Paired axial CT (left) and PSMA PET (right), [18F]PSMA-1007 tracer. Acquired on Siemens Biograph mCT Flow 20.
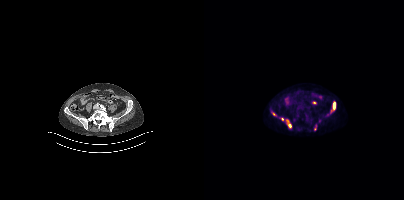
Coordinates are pixels of the whole 404×200 image, on the PET (right) panel. PSMA-avid tumor lesion bounding boxes (x1, y1, x2, y2): x1=330 y1=101 x2=336 y2=112 | x1=286 y1=119 x2=291 y2=127. Small PSMA-avid foci (2 to 4 PET voxels across) near (center x, center y): (282, 119) | (274, 114) | (314, 129).